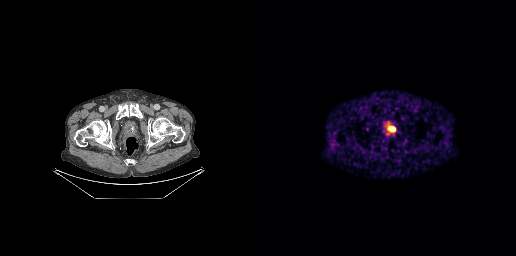
Coordinates are pixels of the whole 516×256 image, on the PET (right) panel. PSMA-avid tumor lesion bounding boxes:
| # | x0 | y0 | x1 | y1 |
|---|---|---|---|---|
| 1 | 389 | 127 | 395 | 131 |
Two-panel axial: CT | PSMA PET, [68Ga]Ga-PSMA-11 tracer. Acquired on GE Discovery 690. Slice 53 of 263. PET matrix 256×256, 2.7 mm in-plane voxel size.